modality: PSMA PET/CT | tracer: 18F | view: axial
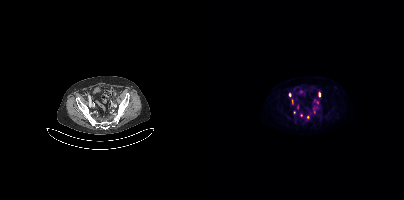
Coordinates are pixels of the whole 404×200 image, on the PET (right) panel. (showing 9 of 11 foci) PSMA-avid tumor lesion bounding box (x1, y1, x2, y2): x1=292 y1=99 x2=293 y2=104. Small PSMA-avid foci (2 to 4 PET voxels across) near (center x, center y): (319, 94) | (301, 115) | (317, 102) | (294, 112) | (308, 117) | (289, 95) | (314, 100) | (297, 107).